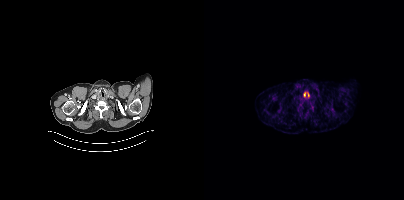
Two-panel axial: CT | PSMA PET, [68Ga]Ga-PSMA-11 tracer. Slice position z = -484 mm. This slice has no annotated PSMA-avid lesion.